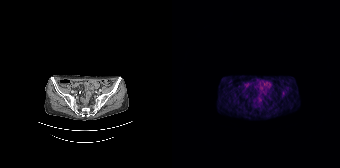
modality: PSMA PET/CT | tracer: [68Ga]Ga-PSMA-11 | view: axial
This slice has no annotated PSMA-avid lesion.